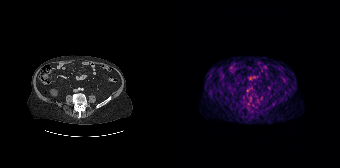
Negative for PSMA-avid disease on this slice.